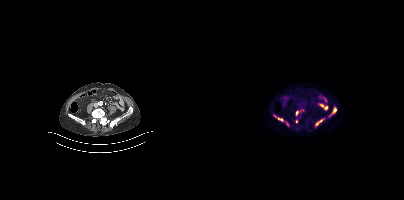
- Two-panel axial: CT | PSMA PET, [18F]PSMA-1007 tracer
- PET matrix 200×200, 4.1 mm in-plane voxel size
Findings: Coordinates are pixels of the whole 404×200 image, on the PET (right) panel. (showing 6 of 7 foci) PSMA-avid tumor lesion bounding boxes (x1, y1, x2, y2): x1=315 y1=118 x2=324 y2=126 | x1=329 y1=106 x2=336 y2=116 | x1=296 y1=109 x2=303 y2=115 | x1=274 y1=115 x2=283 y2=121 | x1=295 y1=119 x2=297 y2=123. Small PSMA-avid focus (2 to 4 PET voxels across) near (center x, center y): (287, 124).